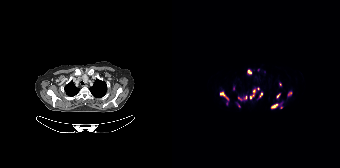
{"modality":"PSMA PET/CT","view":"axial","tracer":"18F","image_size":[340,168],"boxes_on":"pet_panel","coord_format":"x0,y0,x1,y1","partial":true,"lesion_bboxes":[[220,91,228,100],[249,89,255,99],[271,103,278,108],[238,95,247,100],[258,92,262,98],[276,93,280,98],[247,70,251,74],[287,92,291,96],[280,104,282,108]],"small_foci_centers":[[280,84],[258,88],[239,105],[233,88],[226,103]]}